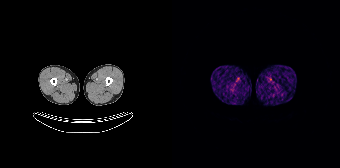
{"modality":"PSMA PET/CT","view":"axial","tracer":"68Ga-PSMA","image_size":[340,168],"boxes_on":"pet_panel","coord_format":"x0,y0,x1,y1","psma_avid_lesions":false}